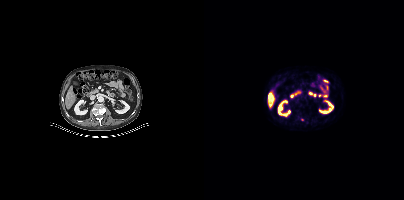
Coordinates are pixels of the whole 404×200 image, on the PET (right) panel. Small PSMA-avid focus (2 to 4 PET voxels across) near (center x, center y): (302, 119).